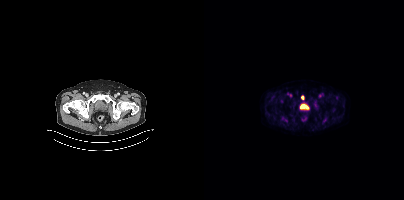
{"modality":"PSMA PET/CT","view":"axial","tracer":"18F-PSMA","image_size":[404,200],"boxes_on":"pet_panel","coord_format":"x0,y0,x1,y1","partial":true,"lesion_bboxes":[[323,118,327,122],[283,118,287,121]],"small_foci_centers":[[281,101],[302,97]]}